Paired axial CT (left) and PSMA PET (right), 18F-PSMA tracer. Slice position z = -1172 mm.
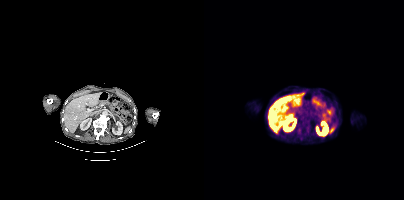
No tumor lesions annotated on this slice.